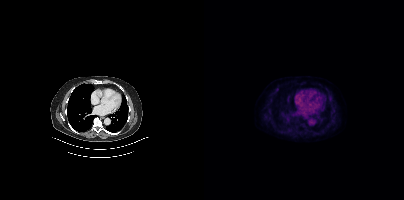
{"modality":"PSMA PET/CT","view":"axial","tracer":"[18F]PSMA-1007","image_size":[404,200],"boxes_on":"pet_panel","coord_format":"x0,y0,x1,y1","psma_avid_lesions":false}